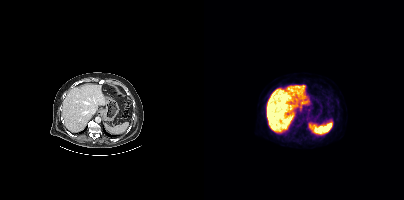
No PSMA-avid tumor lesions on this slice.